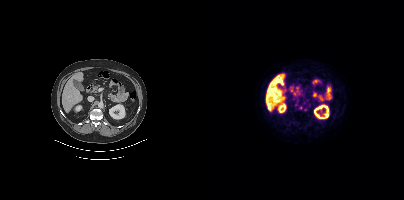
Paired axial CT (left) and PSMA PET (right), 18F-PSMA tracer. Slice 220 of 435. PET matrix 200×200, 4.1 mm in-plane voxel size.
Coordinates are pixels of the whole 404×200 image, on the PET (right) panel. PSMA-avid tumor lesion bounding boxes:
| # | x0 | y0 | x1 | y1 |
|---|---|---|---|---|
| 1 | 295 | 101 | 298 | 106 |
Small PSMA-avid foci (2 to 4 PET voxels across) near (center x, center y): (305, 109); (309, 105).